Technique: Two-panel axial: CT | PSMA PET, [18F]PSMA-1007 tracer. acquired on GE Discovery 690. PET matrix 256×256, 2.7 mm in-plane voxel size.
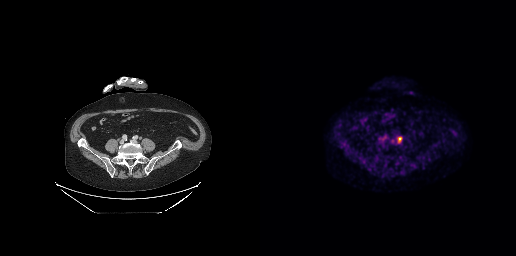
Findings: Coordinates are pixels of the whole 516×256 image, on the PET (right) panel. PSMA-avid tumor lesion bounding box (x1, y1, x2, y2): x1=397 y1=136 x2=402 y2=143.